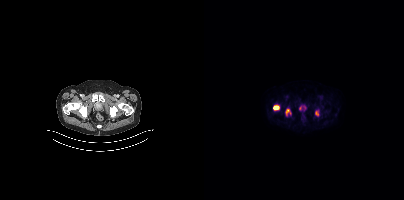
Coordinates are pixels of the whole 404×200 image, on the PET (right) panel. PSMA-avid tumor lesion bounding boxes:
| # | x0 | y0 | x1 | y1 |
|---|---|---|---|---|
| 1 | 273 | 105 | 279 | 110 |
| 2 | 285 | 109 | 290 | 115 |
| 3 | 315 | 110 | 318 | 115 |
Left: CT. Right: PSMA PET, same axial level, [18F]PSMA-1007 tracer. Acquired on Siemens Biograph mCT Flow 20.